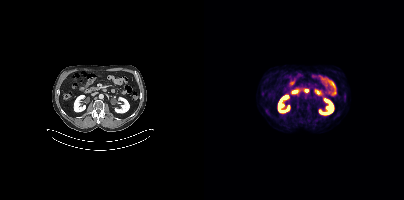
No PSMA-avid tumor lesions on this slice.
modality: PSMA PET/CT | tracer: 18F | view: axial